- Left: CT. Right: PSMA PET, same axial level, 18F tracer
- acquired on Siemens Biograph mCT Flow 20
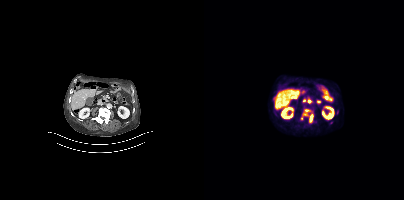
Findings: Coordinates are pixels of the whole 404×200 image, on the PET (right) panel. PSMA-avid tumor lesion bounding boxes (x0, y0)-(x1, y1): (301, 109)-(313, 122) | (274, 109)-(276, 115).